de-identification: head region blacked out before release | modality: PSMA PET/CT | tracer: [18F]PSMA-1007 | view: axial | PET matrix: 168×168
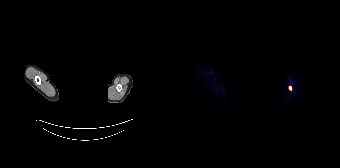
Coordinates are pixels of the whole 340×168 image, on the PET (right) panel. PSMA-avid tumor lesion bounding box (x0, y0)-(x1, y1): (289, 86)-(291, 90).